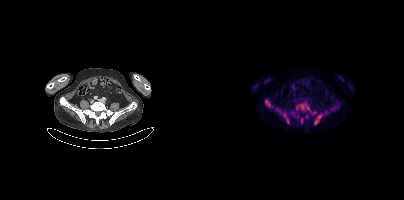
Coordinates are pixels of the whole 404×200 image, on the PET (right) panel. (showing 8 of 11 foci) PSMA-avid tumor lesion bounding boxes (x0, y0)-(x1, y1): (296, 104)-(309, 109) / (314, 114)-(321, 124) / (283, 113)-(289, 123) / (265, 100)-(270, 106) / (312, 111)-(316, 113). Small PSMA-avid foci (2 to 4 PET voxels across) near (center x, center y): (301, 120) / (276, 108) / (306, 116).